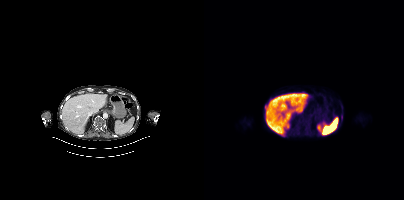
Findings: Coordinates are pixels of the whole 404×200 image, on the PET (right) panel. PSMA-avid tumor lesion bounding boxes (x1, y1, x2, y2): x1=341 y1=114 x2=342 y2=120 / x1=265 y1=105 x2=266 y2=110.
Technique: Left: CT. Right: PSMA PET, same axial level, 18F tracer. PET matrix 200×200, 4.1 mm in-plane voxel size.